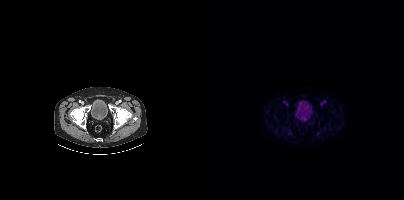
Two-panel axial: CT | PSMA PET, [18F]PSMA-1007 tracer. Slice position z = -992 mm. No tumor lesions annotated on this slice.